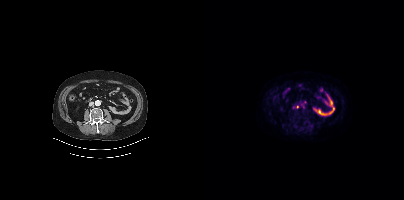
Findings: Only PSMA-avid lesion pieces thinner than 2 PET voxels on this slice (not listed).
Technique: Two-panel axial: CT | PSMA PET, 18F tracer. slice position z = -1325 mm.